modality: PSMA PET/CT | tracer: [68Ga]Ga-PSMA-11 | view: axial | PET matrix: 168×168
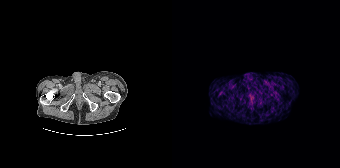
No tumor lesions annotated on this slice.